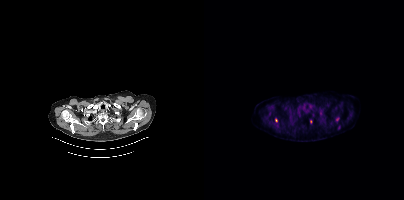
{"modality":"PSMA PET/CT","view":"axial","tracer":"18F","image_size":[404,200],"boxes_on":"pet_panel","coord_format":"x0,y0,x1,y1","partial":true,"lesion_bboxes":[[336,117,339,121]],"small_foci_centers":[[276,120],[310,121]]}